Technique: Left: CT. Right: PSMA PET, same axial level, 18F tracer. PET matrix 200×200, 4.1 mm in-plane voxel size.
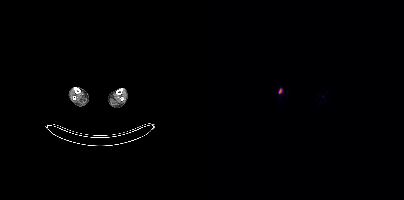
Findings: Coordinates are pixels of the whole 404×200 image, on the PET (right) panel. PSMA-avid tumor lesion bounding box (x0, y0)-(x1, y1): (278, 88)-(282, 93).